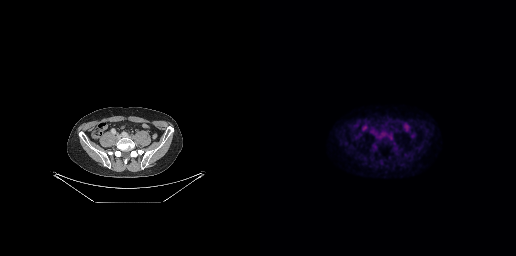
Coordinates are pixels of the whole 516×256 image, on the PET (right) panel. PSMA-avid tumor lesion bounding boxes:
| # | x0 | y0 | x1 | y1 |
|---|---|---|---|---|
| 1 | 389 | 135 | 393 | 139 |
Left: CT. Right: PSMA PET, same axial level, [18F]PSMA-1007 tracer. Slice 95 of 263.